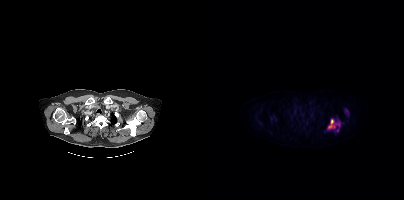
Coordinates are pixels of the whole 404×200 image, on the PET (right) panel. PSMA-avid tumor lesion bounding box (x0, y0)-(x1, y1): (328, 119)-(340, 129). Small PSMA-avid focus (2 to 4 PET voxels across) near (center x, center y): (337, 130).